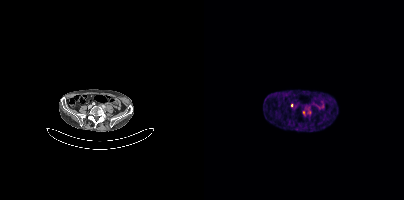
Coordinates are pixels of the whole 404×200 image, on the PET (right) panel. (showing 1 of 2 foci) Small PSMA-avid focus (2 to 4 PET voxels across) near (center x, center y): (309, 112).